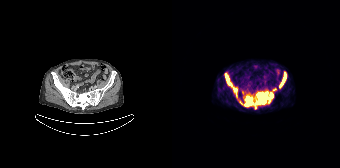
- Left: CT. Right: PSMA PET, same axial level, 68Ga tracer
- slice 63 of 195
Findings: Coordinates are pixels of the whole 340×168 image, on the PET (right) panel. (showing 6 of 8 foci) PSMA-avid tumor lesion bounding boxes (x1, y1, x2, y2): x1=255 y1=92 x2=273 y2=105 / x1=225 y1=73 x2=237 y2=95 / x1=244 y1=96 x2=253 y2=106 / x1=280 y1=74 x2=286 y2=86. Small PSMA-avid foci (2 to 4 PET voxels across) near (center x, center y): (243, 92) / (255, 107).